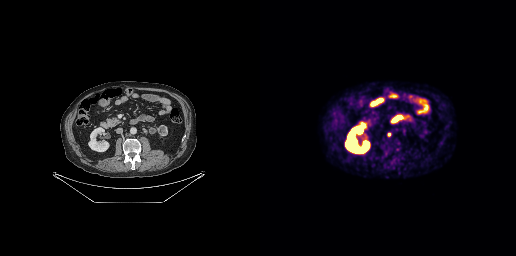
{"modality":"PSMA PET/CT","view":"axial","tracer":"18F","image_size":[516,256],"boxes_on":"pet_panel","coord_format":"x0,y0,x1,y1","lesion_bboxes":[],"small_foci_centers":[[388,134]]}